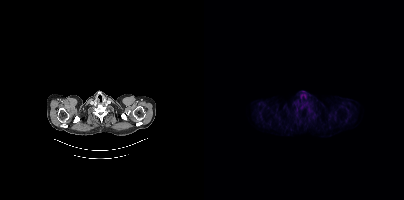
Two-panel axial: CT | PSMA PET, 18F-PSMA tracer. Slice 364 of 429. This slice has no annotated PSMA-avid lesion.